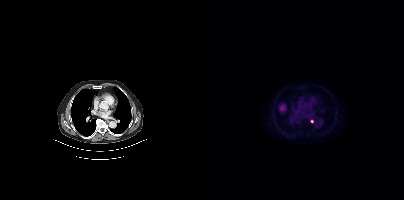
Paired axial CT (left) and PSMA PET (right), 18F tracer. Slice 254 of 383. Coordinates are pixels of the whole 404×200 image, on the PET (right) panel. Small PSMA-avid focus (2 to 4 PET voxels across) near (center x, center y): (311, 121).